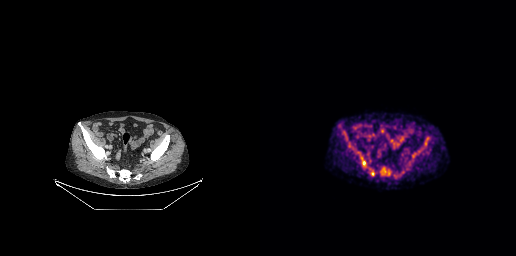
Coordinates are pixels of the whole 516×256 image, on the PET (right) panel. (showing 7 of 8 foci) PSMA-avid tumor lesion bounding boxes (x0,y0,x1,y1): [424,137,429,146]; [381,168,386,174]; [361,157,365,165]; [418,149,422,152]. Small PSMA-avid foci (2 to 4 PET voxels across) near (center x, center y): (372, 173); (388, 173); (349, 146).